Two-panel axial: CT | PSMA PET, [18F]PSMA-1007 tracer. Slice position z = -624 mm.
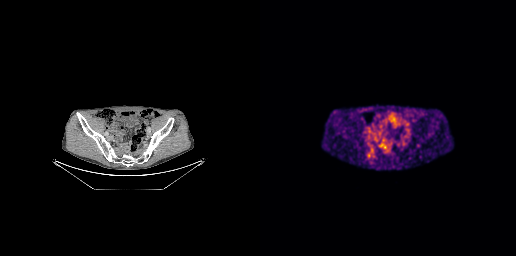
This slice has no annotated PSMA-avid lesion.